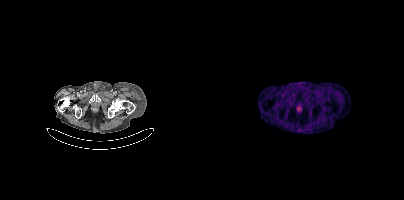
Coordinates are pixels of the whole 404×200 image, on the PET (right) panel. Small PSMA-avid focus (2 to 4 PET voxels across) near (center x, center y): (298, 108).